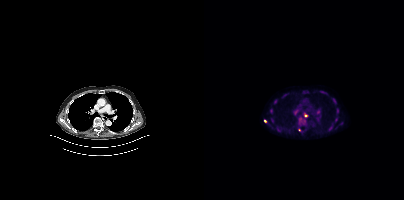
Coordinates are pixels of the whole 404×200 image, on the PET (right) panel. PSMA-avid tumor lesion bounding boxes (x0, y0)-(x1, y1): (299, 117)-(304, 122) | (333, 98)-(336, 103) | (264, 119)-(267, 123) | (337, 108)-(338, 113). Small PSMA-avid foci (2 to 4 PET voxels across) near (center x, center y): (271, 110) | (275, 101) | (305, 115) | (272, 120) | (299, 129).